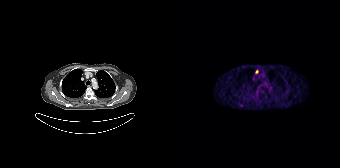
Coordinates are pixels of the whole 340×168 image, on the PET (right) panel. Small PSMA-avid focus (2 to 4 PET voxels across) near (center x, center y): (256, 71).